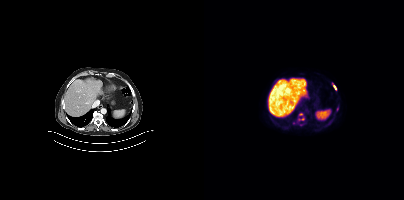
{"modality":"PSMA PET/CT","view":"axial","tracer":"[18F]PSMA-1007","image_size":[404,200],"boxes_on":"pet_panel","coord_format":"x0,y0,x1,y1","partial":true,"lesion_bboxes":[[333,85,336,90]],"small_foci_centers":[[337,108],[301,114],[302,118]]}